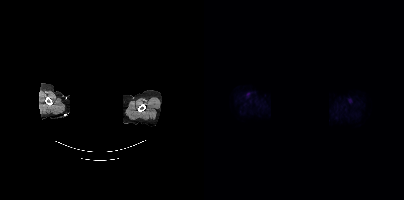
An anonymization step blacked out a rectangle over the head in this scan. Two-panel axial: CT | PSMA PET, [18F]PSMA-1007 tracer. Acquired on Siemens Biograph mCT Flow 20. PET matrix 200×200, 4.1 mm in-plane voxel size. No tumor lesions annotated on this slice.